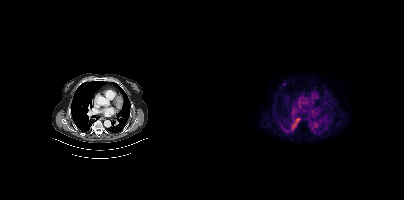
Findings: Coordinates are pixels of the whole 404×200 image, on the PET (right) panel. Small PSMA-avid focus (2 to 4 PET voxels across) near (center x, center y): (284, 84).
- Left: CT. Right: PSMA PET, same axial level, 18F-PSMA tracer
- slice 308 of 452